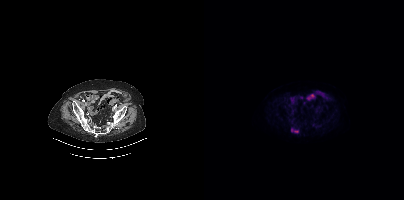
Left: CT. Right: PSMA PET, same axial level, 18F tracer. Coordinates are pixels of the whole 404×200 image, on the PET (right) panel. PSMA-avid tumor lesion bounding box (x0,y0,x1,y1): [291,129,298,132].